Paired axial CT (left) and PSMA PET (right), 68Ga tracer. Slice position z = -624 mm.
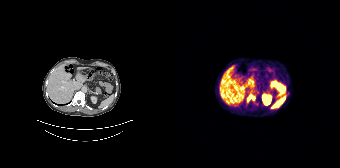
Coordinates are pixels of the whole 340×168 image, on the PET (right) panel. PSMA-avid tumor lesion bounding box (x0,y0,x1,y1): [247,94,255,101].